Paired axial CT (left) and PSMA PET (right), [68Ga]Ga-PSMA-11 tracer. PET matrix 200×200, 4.1 mm in-plane voxel size.
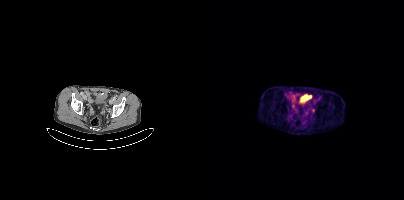
Coordinates are pixels of the whole 404×200 image, on the PET (right) panel. Small PSMA-avid focus (2 to 4 PET voxels across) near (center x, center y): (313, 110).